Technique: Left: CT. Right: PSMA PET, same axial level, 18F tracer. slice position z = -819 mm.
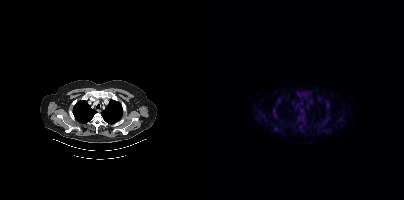
Findings: Coordinates are pixels of the whole 404×200 image, on the PET (right) panel. (showing 13 of 14 foci) PSMA-avid tumor lesion bounding boxes (x0, y0)-(x1, y1): (296, 91)-(307, 97); (299, 113)-(303, 121); (273, 107)-(277, 116); (326, 101)-(330, 106). Small PSMA-avid foci (2 to 4 PET voxels across) near (center x, center y): (275, 129); (263, 116); (321, 123); (278, 100); (325, 98); (329, 117); (309, 91); (287, 98); (328, 129).